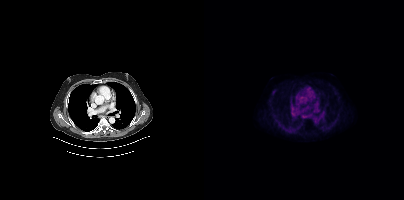
Negative for PSMA-avid disease on this slice.